Paired axial CT (left) and PSMA PET (right), 18F-PSMA tracer. Acquired on Siemens Biograph mCT Flow 20. Slice 391 of 454.
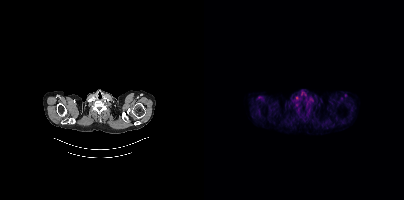
No PSMA-avid tumor lesions on this slice.